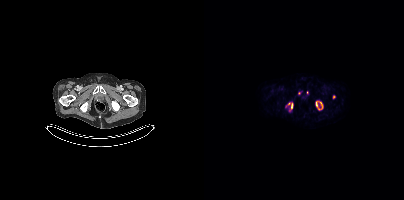
{"modality":"PSMA PET/CT","view":"axial","tracer":"18F-PSMA","image_size":[404,200],"boxes_on":"pet_panel","coord_format":"x0,y0,x1,y1","partial":true,"lesion_bboxes":[[316,101,322,109],[291,103,292,108]],"small_foci_centers":[[333,96],[288,103]]}